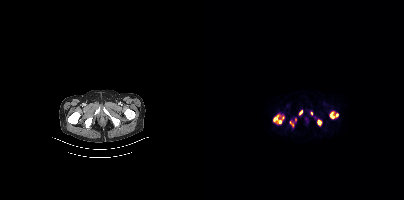
Findings: Coordinates are pixels of the whole 404×200 image, on the PET (right) panel. PSMA-avid tumor lesion bounding boxes (x1, y1, x2, y2): x1=273 y1=115 x2=281 y2=123; x1=330 y1=112 x2=338 y2=118; x1=317 y1=119 x2=321 y2=125; x1=290 y1=121 x2=293 y2=126; x1=299 y1=110 x2=302 y2=114. Small PSMA-avid foci (2 to 4 PET voxels across) near (center x, center y): (311, 113); (295, 119); (282, 117).
Technique: Paired axial CT (left) and PSMA PET (right), 18F-PSMA tracer. slice position z = -304 mm.